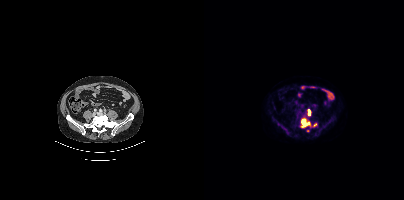
{"modality":"PSMA PET/CT","view":"axial","tracer":"18F-PSMA","image_size":[404,200],"boxes_on":"pet_panel","coord_format":"x0,y0,x1,y1","lesion_bboxes":[[301,118,310,127],[307,109,311,115]],"small_foci_centers":[[315,124],[307,130]]}